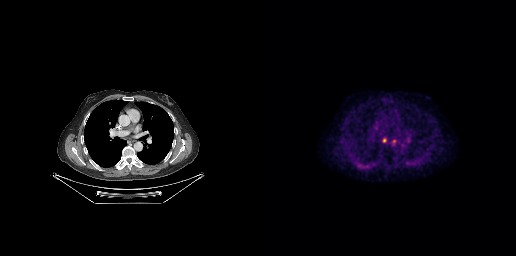
Two-panel axial: CT | PSMA PET, 18F tracer. Slice position z = -256 mm. PET matrix 256×256, 2.7 mm in-plane voxel size. Only PSMA-avid lesion pieces thinner than 2 PET voxels on this slice (not listed).